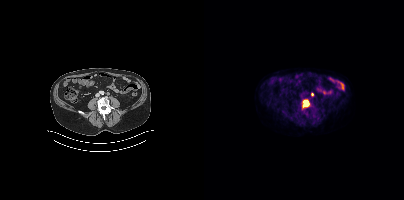
Left: CT. Right: PSMA PET, same axial level, [18F]PSMA-1007 tracer. Acquired on Siemens Biograph mCT Flow 20. Slice position z = -1294 mm.
Coordinates are pixels of the whole 404×200 image, on the PET (right) panel. PSMA-avid tumor lesion bounding boxes (partial; 1 more focus not listed):
| # | x0 | y0 | x1 | y1 |
|---|---|---|---|---|
| 1 | 302 | 100 | 309 | 108 |